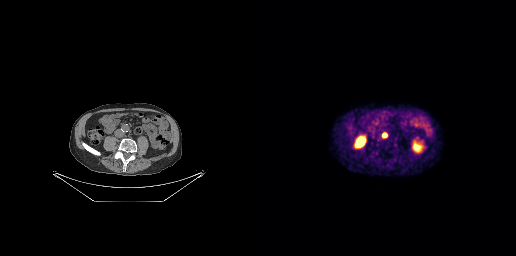
modality: PSMA PET/CT | tracer: 68Ga-PSMA | view: axial
Coordinates are pixels of the whole 516×256 image, on the PET (right) panel. Small PSMA-avid focus (2 to 4 PET voxels across) near (center x, center y): (384, 134).